Paired axial CT (left) and PSMA PET (right), [18F]PSMA-1007 tracer.
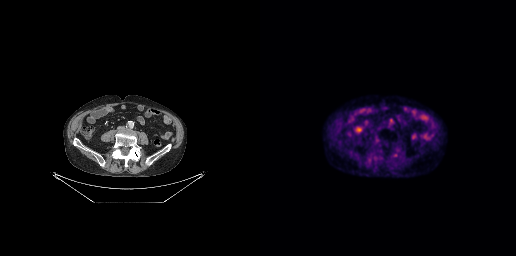
Only PSMA-avid lesion pieces thinner than 2 PET voxels on this slice (not listed).